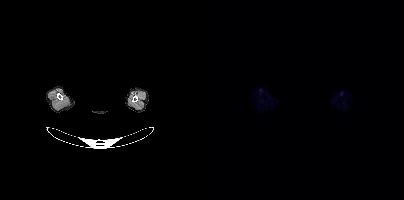
No tumor lesions annotated on this slice. The head region is masked for de-identification. Left: CT. Right: PSMA PET, same axial level, 18F tracer. PET matrix 200×200, 4.1 mm in-plane voxel size.